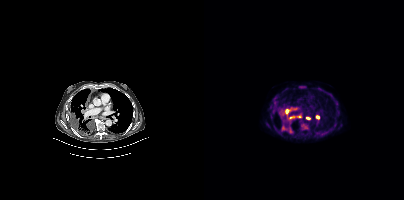
{"modality":"PSMA PET/CT","view":"axial","tracer":"[18F]PSMA-1007","image_size":[404,200],"boxes_on":"pet_panel","coord_format":"x0,y0,x1,y1","lesion_bboxes":[[281,125,293,133],[301,122,308,129],[285,107,297,113],[290,113,301,119],[299,86,306,88],[280,110,283,114]],"small_foci_centers":[[317,117],[307,118],[289,121],[282,117],[273,112]]}